modality: PSMA PET/CT | tracer: 18F | view: axial
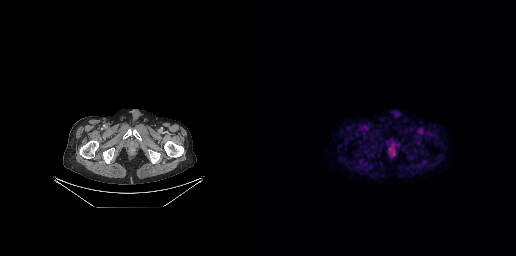
This slice has no annotated PSMA-avid lesion.